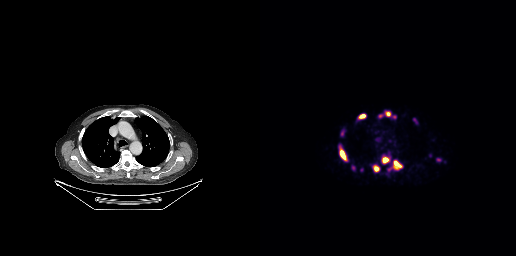
Coordinates are pixels of the whole 516×256 image, on the PET (right) panel. PSMA-avid tumor lesion bounding boxes (x1, y1, x2, y2): x1=340 y1=150 x2=345 y2=159 | x1=374 y1=166 x2=378 y2=171 | x1=436 y1=158 x2=441 y2=161 | x1=386 y1=112 x2=390 y2=115 | x1=383 y1=158 x2=387 y2=161 | x1=359 y1=115 x2=363 y2=118. Small PSMA-avid foci (2 to 4 PET voxels across) near (center x, center y): (395, 162) | (414, 119) | (353, 168).